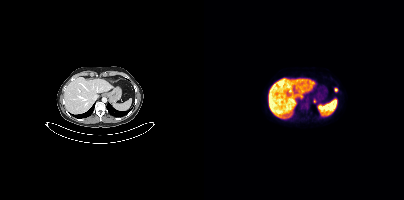
{"modality":"PSMA PET/CT","view":"axial","tracer":"[18F]PSMA-1007","image_size":[404,200],"boxes_on":"pet_panel","coord_format":"x0,y0,x1,y1","lesion_bboxes":[[313,98,316,103]],"small_foci_centers":[[335,89]]}